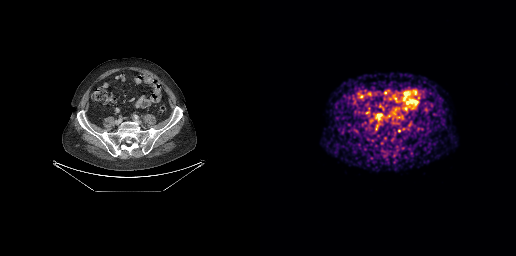
- Two-panel axial: CT | PSMA PET, 68Ga-PSMA tracer
- PET matrix 256×256, 2.7 mm in-plane voxel size
Findings: No PSMA-avid tumor lesions on this slice.